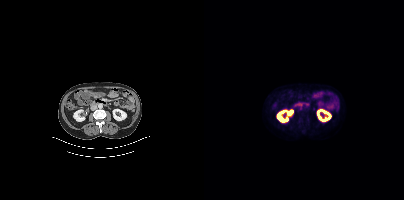
No PSMA-avid tumor lesions on this slice.